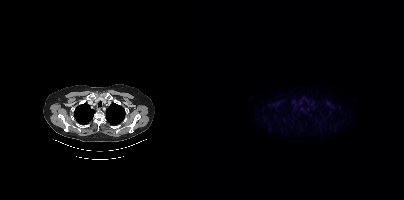
Negative for PSMA-avid disease on this slice. Left: CT. Right: PSMA PET, same axial level, 18F tracer.